- Left: CT. Right: PSMA PET, same axial level, [18F]PSMA-1007 tracer
- slice position z = -570 mm
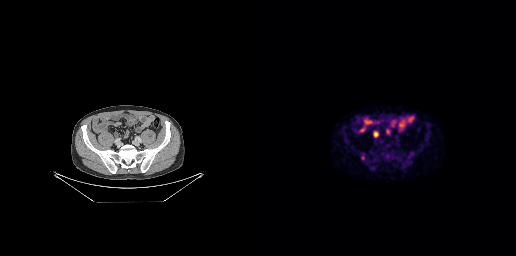
Findings: Coordinates are pixels of the whole 516×256 image, on the PET (right) panel. PSMA-avid tumor lesion bounding box (x0,y0,x1,y1): [361,155,364,159].